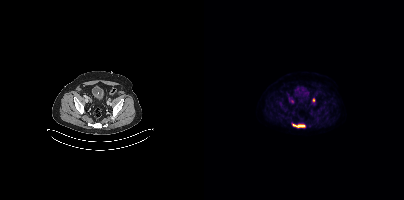
{"image_size":[404,200],"boxes_on":"pet_panel","coord_format":"x0,y0,x1,y1","lesion_bboxes":[[292,123,305,127]],"small_foci_centers":[[313,100]],"modality":"PSMA PET/CT","view":"axial","tracer":"18F"}